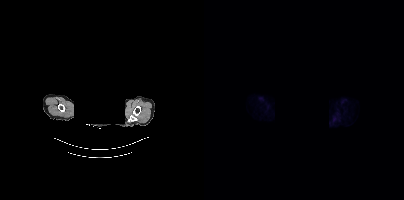
Negative for PSMA-avid disease on this slice.
The head region is masked for de-identification.